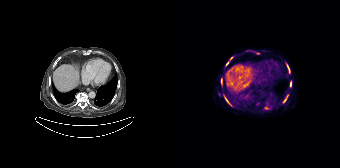
Coordinates are pixels of the whole 340×168 image, on the PET (right) panel. (showing 8 of 11 foci) PSMA-avid tumor lesion bounding boxes (x1, y1, x2, y2): x1=224 y1=95 x2=230 y2=105 / x1=286 y1=63 x2=289 y2=72 / x1=221 y1=78 x2=222 y2=84 / x1=290 y1=81 x2=291 y2=86. Small PSMA-avid foci (2 to 4 PET voxels across) near (center x, center y): (227, 63) / (231, 58) / (287, 95) / (285, 100).